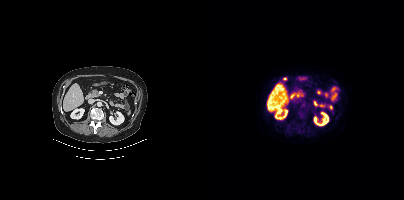
- Two-panel axial: CT | PSMA PET, 18F tracer
- acquired on Siemens Biograph mCT Flow 20
Findings: No tumor lesions annotated on this slice.